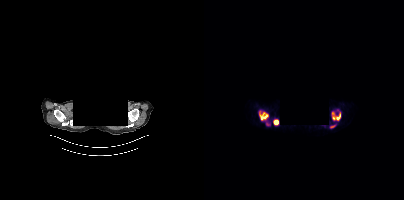
{"image_size":[404,200],"boxes_on":"pet_panel","coord_format":"x0,y0,x1,y1","lesion_bboxes":[[332,109,340,120],[259,110,268,120],[266,121,271,125],[274,120,278,124],[330,125,335,128]],"modality":"PSMA PET/CT","view":"axial","tracer":"68Ga-PSMA","de-identification":"head region blanked (face removed)"}